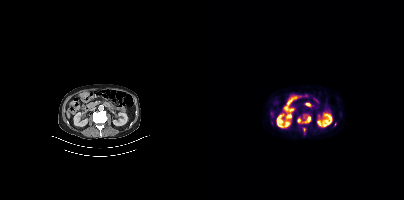
Findings: Coordinates are pixels of the whole 404×200 image, on the PET (right) panel. PSMA-avid tumor lesion bounding box (x1, y1, x2, y2): x1=297 y1=114 x2=311 y2=123. Small PSMA-avid focus (2 to 4 PET voxels across) near (center x, center y): (304, 129).
Technique: Two-panel axial: CT | PSMA PET, [18F]PSMA-1007 tracer. slice position z = -618 mm. PET matrix 200×200, 4.1 mm in-plane voxel size.